modality: PSMA PET/CT | tracer: 18F-PSMA | view: axial | PET matrix: 200×200
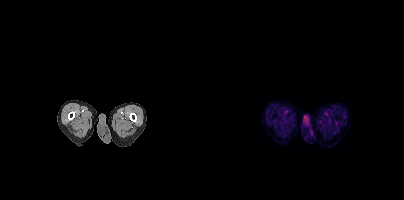
Negative for PSMA-avid disease on this slice.